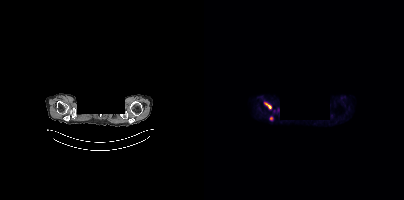
Two-panel axial: CT | PSMA PET, 18F-PSMA tracer. Acquired on Siemens Biograph mCT Flow 20. Slice 336 of 385. PET matrix 200×200, 4.1 mm in-plane voxel size. The face region was removed for patient privacy by blanking a rectangle over the head.
Coordinates are pixels of the whole 404×200 image, on the PET (right) panel. PSMA-avid tumor lesion bounding boxes (partial; 1 more focus not listed):
| # | x0 | y0 | x1 | y1 |
|---|---|---|---|---|
| 1 | 264 | 102 | 271 | 109 |
| 2 | 270 | 116 | 273 | 120 |